modality: PSMA PET/CT | tracer: 18F | view: axial
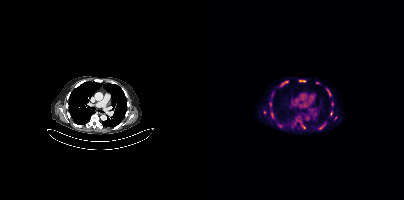
Coordinates are pixels of the whole 404×200 image, on the PET (right) panel. PSMA-avid tumor lesion bounding boxes (x0,y0,x1,y1): [280,81,288,86] [320,124,325,129] [299,80,305,82] [301,125,305,129] [328,90,330,96] [271,112,272,116]. Small PSMA-avid foci (2 to 4 PET voxels across) near (center x, center y): (331, 113) (270, 104) (317, 82) (264, 112) (335, 117).